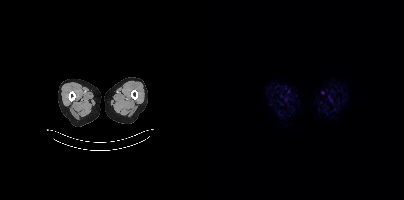
Findings: Negative for PSMA-avid disease on this slice.
- Paired axial CT (left) and PSMA PET (right), 18F-PSMA tracer
- acquired on Siemens Biograph mCT Flow 20
- slice 8 of 423
- PET matrix 200×200, 4.1 mm in-plane voxel size